modality: PSMA PET/CT | tracer: 18F | view: axial | PET matrix: 200×200
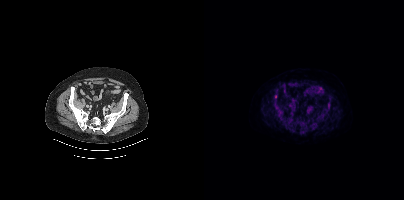
Only PSMA-avid lesion pieces thinner than 2 PET voxels on this slice (not listed).